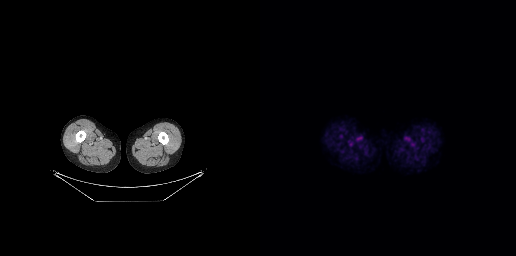
No PSMA-avid tumor lesions on this slice.